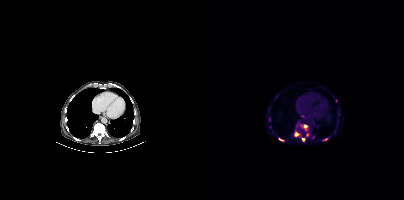
Findings: Coordinates are pixels of the whole 404×200 image, on the PET (right) panel. (showing 7 of 11 foci) PSMA-avid tumor lesion bounding boxes (x1, y1, x2, y2): x1=294 y1=132 x2=301 y2=136 / x1=304 y1=125 x2=306 y2=130 / x1=323 y1=138 x2=327 y2=140. Small PSMA-avid foci (2 to 4 PET voxels across) near (center x, center y): (303, 139) / (307, 134) / (280, 139) / (301, 125).
Technique: Two-panel axial: CT | PSMA PET, 18F-PSMA tracer. acquired on Siemens Biograph mCT Flow 20. PET matrix 200×200, 4.1 mm in-plane voxel size.